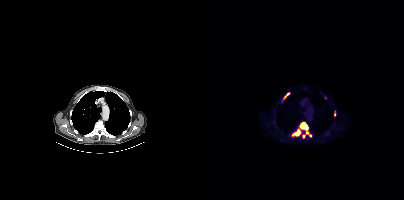
Coordinates are pixels of the whole 404×200 image, on the PET (right) panel. (showing 4 of 5 foci) PSMA-avid tumor lesion bounding boxes (x0,y0,x1,y1): [300,122,311,137] [292,130,299,135] [283,93,289,99] [334,111,335,115].
modality: PSMA PET/CT | tracer: 18F | view: axial | PET matrix: 200×200